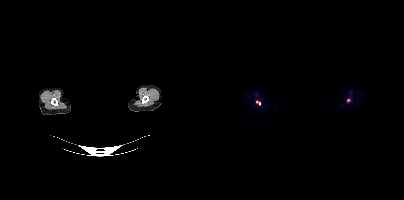
{"modality":"PSMA PET/CT","view":"axial","tracer":"[18F]PSMA-1007","image_size":[404,200],"boxes_on":"pet_panel","coord_format":"x0,y0,x1,y1","de-identification":"face masked with black rectangle","partial":true,"lesion_bboxes":[],"small_foci_centers":[[348,100],[259,103]]}